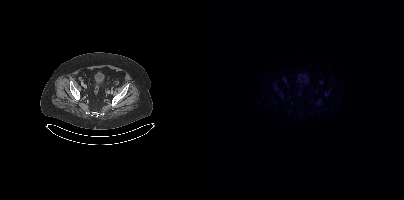
Coordinates are pixels of the whole 404×200 image, on the PET (right) panel. Small PSMA-avid focus (2 to 4 PET voxels across) near (center x, center y): (326, 94).